- Two-panel axial: CT | PSMA PET, 18F-PSMA tracer
- acquired on Siemens Biograph mCT Flow 20
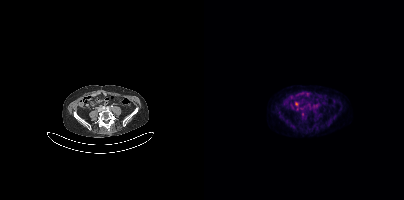
Findings: Coordinates are pixels of the whole 404×200 image, on the PET (right) panel. Small PSMA-avid foci (2 to 4 PET voxels across) near (center x, center y): (313, 107) / (302, 113).